Technique: Two-panel axial: CT | PSMA PET, 18F tracer. acquired on Siemens Biograph mCT Flow 20. PET matrix 200×200, 4.1 mm in-plane voxel size.
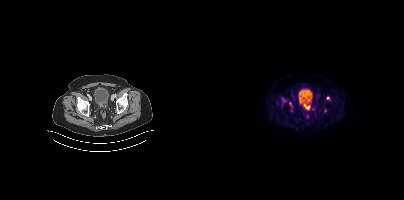
Findings: Coordinates are pixels of the whole 404×200 image, on the PET (right) panel. (showing 4 of 5 foci) PSMA-avid tumor lesion bounding box (x0,y0,x1,y1): [304,103,309,109]. Small PSMA-avid foci (2 to 4 PET voxels across) near (center x, center y): (290, 103) (328, 97) (325, 111).